Technique: Left: CT. Right: PSMA PET, same axial level, [18F]PSMA-1007 tracer. acquired on GE Discovery 690.
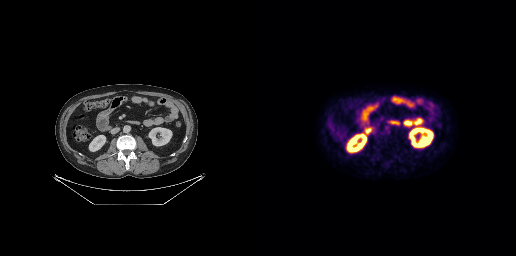
Findings: No PSMA-avid tumor lesions on this slice.